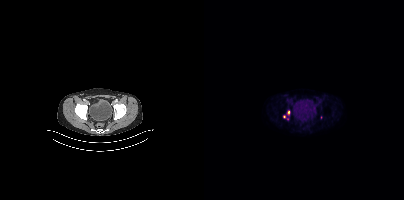
{"modality":"PSMA PET/CT","view":"axial","tracer":"18F","image_size":[404,200],"boxes_on":"pet_panel","coord_format":"x0,y0,x1,y1","partial":true,"lesion_bboxes":[],"small_foci_centers":[[288,112],[284,116]]}